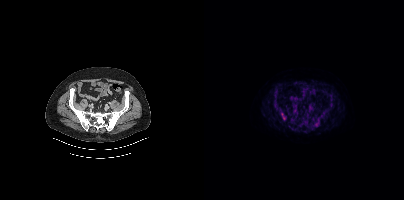
Coordinates are pixels of the whole 404×200 image, on the PET (right) panel. PSMA-avid tumor lesion bounding boxes (x0, y0)-(x1, y1): (313, 119)-(319, 126); (280, 110)-(286, 120); (273, 89)-(278, 96); (293, 108)-(297, 113); (324, 110)-(327, 114); (306, 123)-(310, 127); (330, 98)-(332, 102). Small PSMA-avid foci (2 to 4 PET voxels across) near (center x, center y): (275, 101); (331, 105); (277, 107).